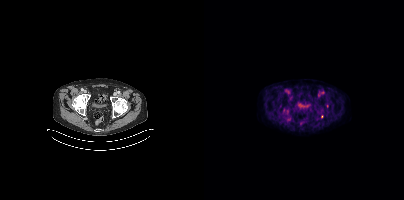
Only PSMA-avid lesion pieces thinner than 2 PET voxels on this slice (not listed).